Paired axial CT (left) and PSMA PET (right), 18F tracer.
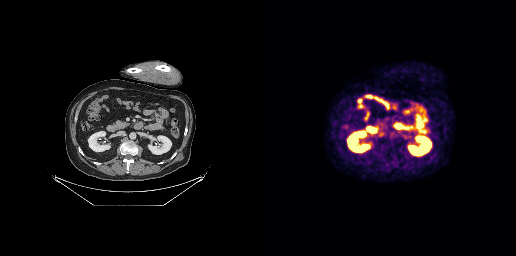
This slice has no annotated PSMA-avid lesion.